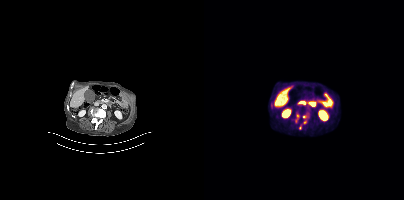
Coordinates are pixels of the whole 404×200 image, on the PET (right) panel. PSMA-avid tumor lesion bounding boxes (x1, y1, x2, y2): x1=299 y1=112 x2=309 y2=129 / x1=295 y1=116 x2=300 y2=123.